modality: PSMA PET/CT | tracer: 18F | view: axial | PET matrix: 200×200
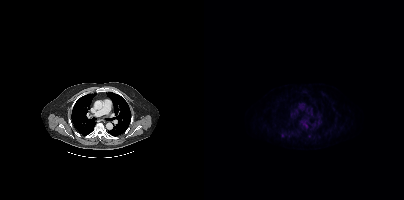
Coordinates are pixels of the whole 404×200 image, on the PET (right) panel. Small PSMA-avid foci (2 to 4 PET voxels across) near (center x, center y): (309, 136) / (282, 135).